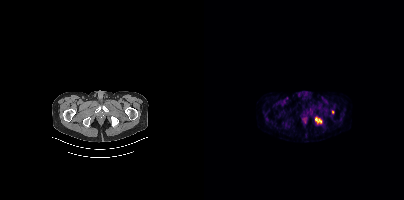
Coordinates are pixels of the whole 404×200 image, on the PET (right) panel. PSMA-avid tumor lesion bounding box (x1, y1, x2, y2): x1=315 y1=117 x2=321 y2=123. Small PSMA-avid focus (2 to 4 PET voxels across) near (center x, center y): (332, 112).